Paired axial CT (left) and PSMA PET (right), 18F tracer. PET matrix 200×200, 4.1 mm in-plane voxel size.
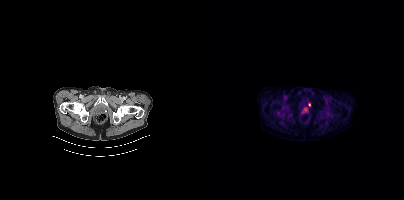
Coordinates are pixels of the whole 404×200 image, on the PET (right) panel. Small PSMA-avid focus (2 to 4 PET voxels across) near (center x, center y): (309, 104).